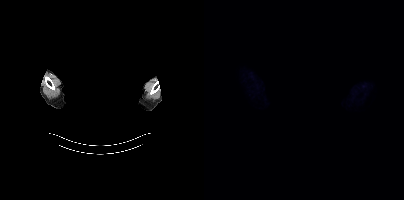
No tumor lesions annotated on this slice.
Face de-identified by blanking a block of the head.